modality: PSMA PET/CT | tracer: 18F-PSMA | view: axial | PET matrix: 200×200
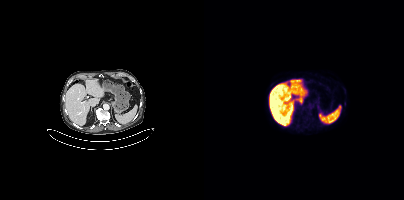
No PSMA-avid tumor lesions on this slice.